- Left: CT. Right: PSMA PET, same axial level, 18F tracer
- PET matrix 200×200, 4.1 mm in-plane voxel size
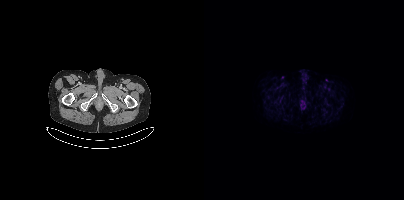
Findings: This slice has no annotated PSMA-avid lesion.